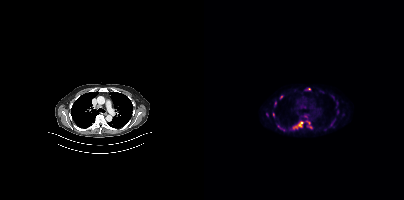
- Paired axial CT (left) and PSMA PET (right), 18F-PSMA tracer
- slice 297 of 413
Findings: Coordinates are pixels of the whole 404×200 image, on the PET (right) panel. (showing 7 of 11 foci) PSMA-avid tumor lesion bounding boxes (x0,y0,x1,y1): [292,121,303,129]; [306,121,312,128]; [337,110,338,114]. Small PSMA-avid foci (2 to 4 PET voxels across) near (center x, center y): (281, 96); (275, 103); (273, 114); (309, 88).